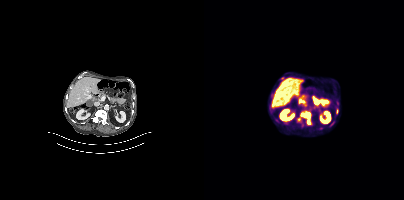
Two-panel axial: CT | PSMA PET, 18F tracer. Slice position z = -1276 mm. PET matrix 200×200, 4.1 mm in-plane voxel size.
Coordinates are pixels of the whole 404×200 image, on the PET (right) panel. PSMA-avid tumor lesion bounding boxes (partial; 1 more focus not listed):
| # | x0 | y0 | x1 | y1 |
|---|---|---|---|---|
| 1 | 305 | 114 | 310 | 121 |